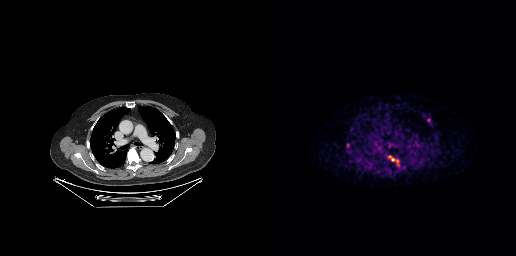
Coordinates are pixels of the whole 516×256 image, on the PET (right) panel. Small PSMA-avid focus (2 to 4 PET voxels across) near (center x, center y): (392, 159).